modality: PSMA PET/CT | tracer: 18F-PSMA | view: axial
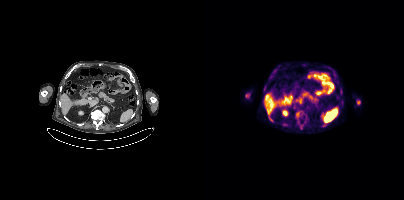
Coordinates are pixels of the whole 404×200 image, on the PET (right) panel. Small PSMA-avid foci (2 to 4 PET voxels across) near (center x, center y): (247, 95); (284, 124); (298, 114); (340, 92).